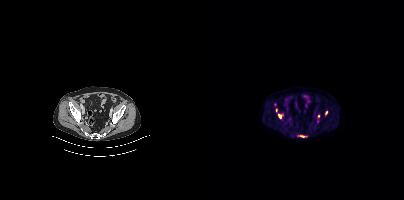
Findings: Coordinates are pixels of the whole 404×200 image, on the PET (right) panel. (showing 5 of 6 foci) PSMA-avid tumor lesion bounding boxes (x0, y0)-(x1, y1): (298, 135)-(307, 137); (278, 114)-(282, 118). Small PSMA-avid foci (2 to 4 PET voxels across) near (center x, center y): (326, 112); (318, 116); (276, 110).
- Paired axial CT (left) and PSMA PET (right), [18F]PSMA-1007 tracer
- PET matrix 200×200, 4.1 mm in-plane voxel size